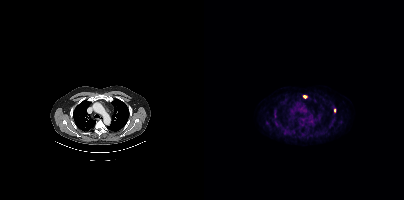
- Left: CT. Right: PSMA PET, same axial level, 18F tracer
- PET matrix 200×200, 4.1 mm in-plane voxel size
Findings: Coordinates are pixels of the whole 404×200 image, on the PET (right) panel. (showing 2 of 3 foci) PSMA-avid tumor lesion bounding box (x1, y1, x2, y2): x1=303 y1=95 x2=307 y2=98. Small PSMA-avid focus (2 to 4 PET voxels across) near (center x, center y): (334, 110).